Technique: Two-panel axial: CT | PSMA PET, 18F-PSMA tracer. slice position z = -1438 mm. PET matrix 200×200, 4.1 mm in-plane voxel size.
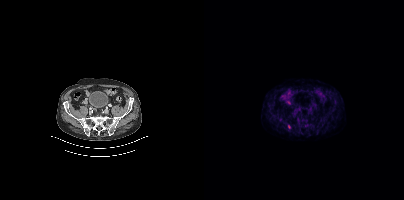
Findings: Coordinates are pixels of the whole 404×200 image, on the PET (right) panel. Small PSMA-avid focus (2 to 4 PET voxels across) near (center x, center y): (289, 126).